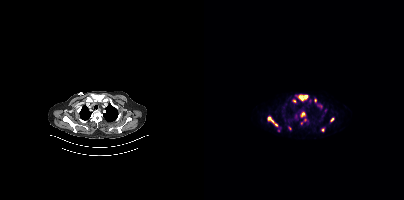
{"modality":"PSMA PET/CT","view":"axial","tracer":"[68Ga]Ga-PSMA-11","image_size":[404,200],"boxes_on":"pet_panel","coord_format":"x0,y0,x1,y1","partial":true,"lesion_bboxes":[[298,94,307,100],[317,103,322,108],[267,116,272,121],[301,112,304,116],[273,122,277,125]],"small_foci_centers":[[295,116],[294,100],[315,100],[332,119],[305,120],[323,129],[290,128],[301,123]]}